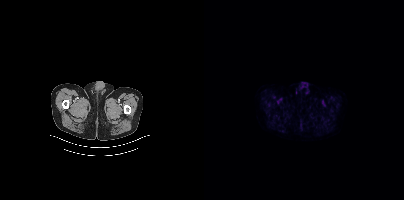
{"modality":"PSMA PET/CT","view":"axial","tracer":"18F-PSMA","image_size":[404,200],"boxes_on":"pet_panel","coord_format":"x0,y0,x1,y1","psma_avid_lesions":false}